modality: PSMA PET/CT | tracer: [68Ga]Ga-PSMA-11 | view: axial | PET matrix: 168×168
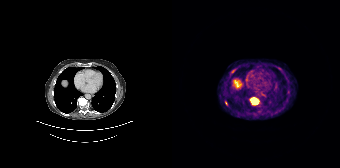
Coordinates are pixels of the whole 340×168 image, on the PET (right) panel. PSMA-avid tumor lesion bounding boxes (x1, y1, x2, y2): x1=250 y1=98 x2=258 y2=104; x1=231 y1=69 x2=235 y2=72; x1=225 y1=101 x2=227 y2=105. Small PSMA-avid focus (2 to 4 PET voxels across) near (center x, center y): (279, 68).